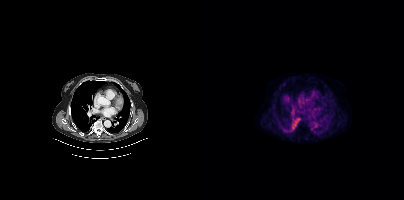
Two-panel axial: CT | PSMA PET, 18F tracer. PET matrix 200×200, 4.1 mm in-plane voxel size. Coordinates are pixels of the whole 404×200 image, on the PET (right) panel. Small PSMA-avid focus (2 to 4 PET voxels across) near (center x, center y): (283, 84).